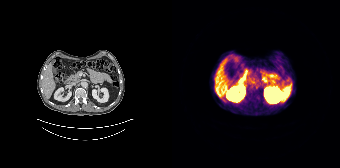
Paired axial CT (left) and PSMA PET (right), 68Ga-PSMA tracer. PET matrix 168×168, 4.1 mm in-plane voxel size. No tumor lesions annotated on this slice.